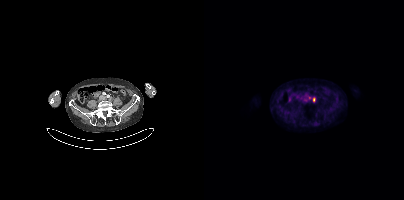
Coordinates are pixels of the whole 404×200 image, on the PET (right) panel. PSMA-avid tumor lesion bounding box (x0, y0)-(x1, y1): (313, 97)-(315, 101). Small PSMA-avid focus (2 to 4 PET voxels across) near (center x, center y): (309, 97).